Two-panel axial: CT | PSMA PET, 18F-PSMA tracer. A rectangle over the head was blacked out to remove identifiable facial features.
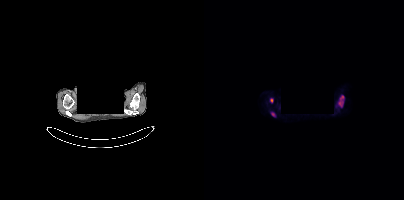
Coordinates are pixels of the whole 404×200 image, on the PET (right) panel. PSMA-avid tumor lesion bounding box (x0, y0)-(x1, y1): (338, 95)-(343, 106). Small PSMA-avid foci (2 to 4 PET voxels across) near (center x, center y): (272, 114); (271, 100).